Technique: Two-panel axial: CT | PSMA PET, 18F-PSMA tracer. slice position z = -876 mm.
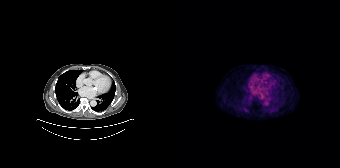
Findings: No PSMA-avid tumor lesions on this slice.